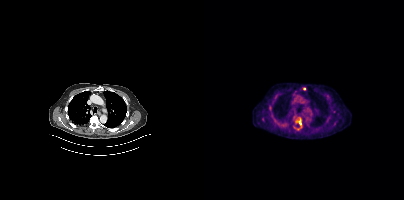
Findings: Coordinates are pixels of the whole 404×200 image, on the PET (right) panel. PSMA-avid tumor lesion bounding box (x1, y1, x2, y2): x1=299 y1=120 x2=301 y2=124. Small PSMA-avid focus (2 to 4 PET voxels across) near (center x, center y): (304, 88).
Technique: Paired axial CT (left) and PSMA PET (right), [18F]PSMA-1007 tracer. slice 282 of 377. PET matrix 200×200, 4.1 mm in-plane voxel size.